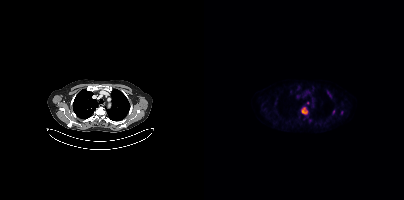
Coordinates are pixels of the whole 404×200 image, on the PET (right) panel. (showing 4 of 5 foci) PSMA-avid tumor lesion bounding box (x0, y0)-(x1, y1): (301, 107)-(307, 114). Small PSMA-avid foci (2 to 4 PET voxels across) near (center x, center y): (307, 103); (333, 111); (329, 95).